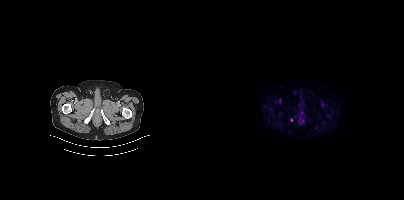
{"image_size":[404,200],"boxes_on":"pet_panel","coord_format":"x0,y0,x1,y1","lesion_bboxes":[],"small_foci_centers":[[291,119]],"modality":"PSMA PET/CT","view":"axial","tracer":"[18F]PSMA-1007"}